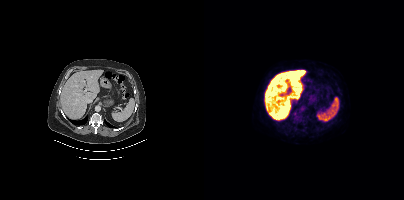
Technique: Paired axial CT (left) and PSMA PET (right), 18F-PSMA tracer. acquired on Siemens Biograph mCT Flow 20. slice position z = -1147 mm. PET matrix 200×200, 4.1 mm in-plane voxel size.
Findings: No PSMA-avid tumor lesions on this slice.